Technique: Two-panel axial: CT | PSMA PET, [18F]PSMA-1007 tracer. acquired on Siemens Biograph mCT Flow 20. slice position z = -375 mm.
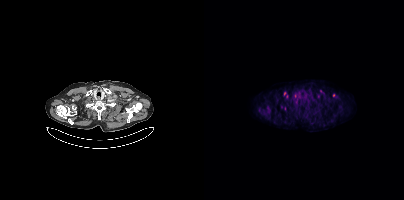
Findings: Coordinates are pixels of the whole 404×200 image, on the PET (right) panel. (showing 1 of 3 foci) Small PSMA-avid focus (2 to 4 PET voxels across) near (center x, center y): (284, 93).